modality: PSMA PET/CT | tracer: 18F | view: axial | PET matrix: 200×200
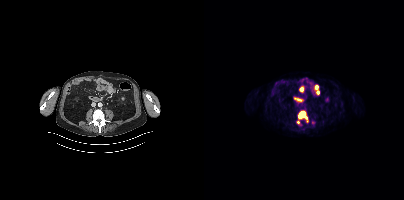
Coordinates are pixels of the whole 404×200 image, on the PET (right) panel. (showing 2 of 3 foci) PSMA-avid tumor lesion bounding box (x1, y1, x2, y2): x1=298 y1=111 x2=307 y2=119. Small PSMA-avid focus (2 to 4 PET voxels across) near (center x, center y): (298, 121).